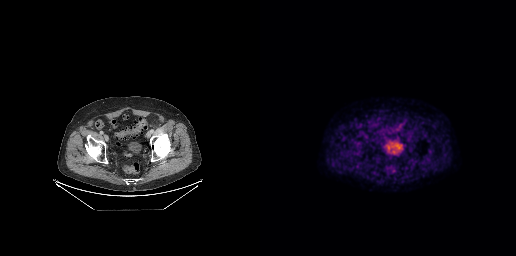
Two-panel axial: CT | PSMA PET, [18F]PSMA-1007 tracer. This slice has no annotated PSMA-avid lesion.